Technique: Paired axial CT (left) and PSMA PET (right), [18F]PSMA-1007 tracer. slice 40 of 413. PET matrix 200×200, 4.1 mm in-plane voxel size.
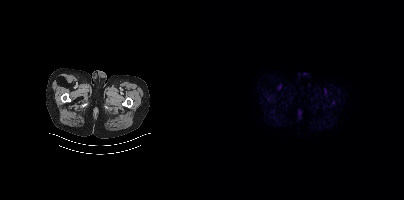
Findings: Negative for PSMA-avid disease on this slice.